Left: CT. Right: PSMA PET, same axial level, 18F-PSMA tracer. Slice 150 of 263.
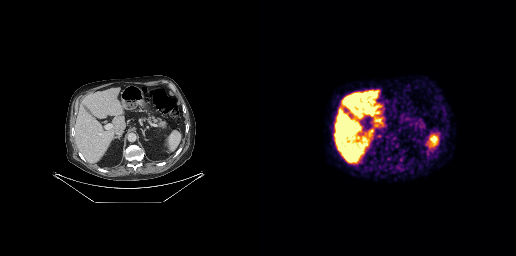
No tumor lesions annotated on this slice.